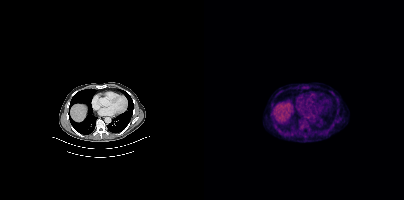
Left: CT. Right: PSMA PET, same axial level, 18F-PSMA tracer. Acquired on Siemens Biograph mCT Flow 20. PET matrix 200×200, 4.1 mm in-plane voxel size. Coordinates are pixels of the whole 404×200 image, on the PET (right) panel. Small PSMA-avid focus (2 to 4 PET voxels across) near (center x, center y): (304, 126).